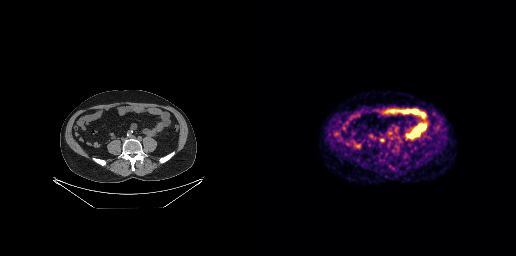
{"image_size":[516,256],"boxes_on":"pet_panel","coord_format":"x0,y0,x1,y1","lesion_bboxes":[],"small_foci_centers":[[380,139]],"modality":"PSMA PET/CT","view":"axial","tracer":"68Ga-PSMA"}